Technique: Left: CT. Right: PSMA PET, same axial level, [18F]PSMA-1007 tracer. acquired on Siemens Biograph mCT Flow 20. PET matrix 200×200, 4.1 mm in-plane voxel size.
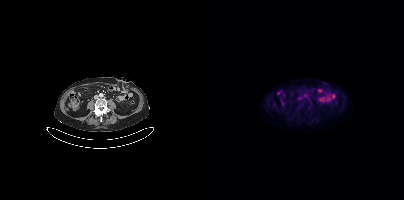
Findings: Negative for PSMA-avid disease on this slice.